Technique: Paired axial CT (left) and PSMA PET (right), 18F-PSMA tracer. slice position z = -1400 mm. PET matrix 200×200, 4.1 mm in-plane voxel size.
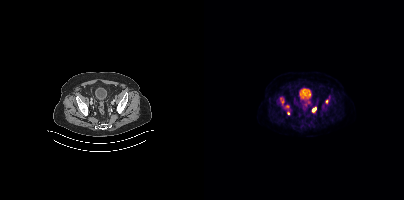
Findings: Coordinates are pixels of the whole 404×200 image, on the PET (right) panel. PSMA-avid tumor lesion bounding boxes (x0,y0,x1,y1): [312,107,316,112], [280,98,283,104]. Small PSMA-avid foci (2 to 4 PET voxels across) near (center x, center y): (287, 106), (309, 101), (288, 113), (326, 101).